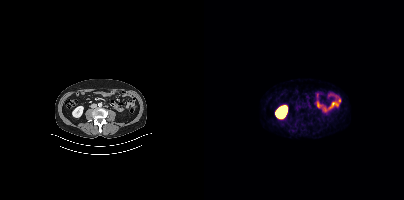
Technique: Left: CT. Right: PSMA PET, same axial level, [68Ga]Ga-PSMA-11 tracer. PET matrix 200×200, 4.1 mm in-plane voxel size.
Findings: This slice has no annotated PSMA-avid lesion.